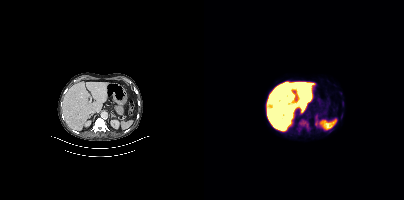
Findings: Coordinates are pixels of the whole 404×200 image, on the PET (right) panel. (showing 3 of 4 foci) PSMA-avid tumor lesion bounding boxes (x1, y1, x2, y2): x1=299 y1=119 x2=309 y2=130 / x1=342 y1=101 x2=343 y2=106. Small PSMA-avid focus (2 to 4 PET voxels across) near (center x, center y): (299, 128).
- Two-panel axial: CT | PSMA PET, 18F-PSMA tracer